Left: CT. Right: PSMA PET, same axial level, 18F tracer. Slice 371 of 963. PET matrix 200×200, 4.1 mm in-plane voxel size.
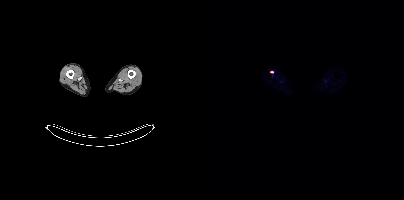
Coordinates are pixels of the whole 404×200 image, on the PET (right) panel. Small PSMA-avid focus (2 to 4 PET voxels across) near (center x, center y): (271, 71).